modality: PSMA PET/CT | tracer: [18F]PSMA-1007 | view: axial | PET matrix: 256×256
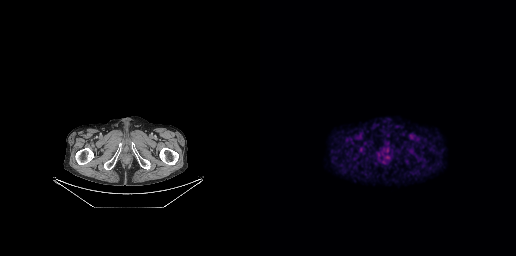
This slice has no annotated PSMA-avid lesion.